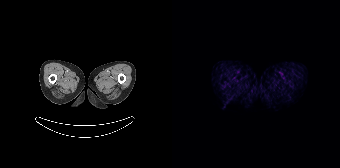
{"image_size":[340,168],"boxes_on":"pet_panel","coord_format":"x0,y0,x1,y1","psma_avid_lesions":false,"modality":"PSMA PET/CT","view":"axial","tracer":"68Ga"}